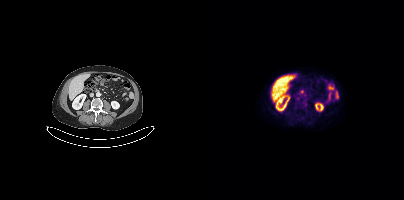
This slice has no annotated PSMA-avid lesion. Two-panel axial: CT | PSMA PET, 18F-PSMA tracer. Acquired on Siemens Biograph mCT Flow 20. PET matrix 200×200, 4.1 mm in-plane voxel size.